- Paired axial CT (left) and PSMA PET (right), 68Ga tracer
- slice 302 of 409
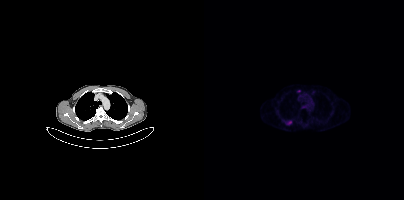
Findings: Coordinates are pixels of the whole 404×200 image, on the PET (right) panel. PSMA-avid tumor lesion bounding box (x0, y0)-(x1, y1): (287, 121)-(291, 124).